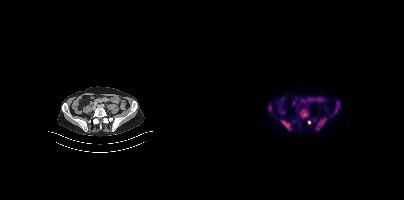
Findings: Coordinates are pixels of the whole 404×200 image, on the PET (right) panel. (showing 4 of 5 foci) PSMA-avid tumor lesion bounding boxes (x1, y1, x2, y2): x1=316 y1=118 x2=326 y2=129; x1=299 y1=109 x2=308 y2=118; x1=281 y1=120 x2=290 y2=130. Small PSMA-avid focus (2 to 4 PET voxels across) near (center x, center y): (309, 122).
- Left: CT. Right: PSMA PET, same axial level, 18F tracer
- acquired on Siemens Biograph mCT Flow 20
- PET matrix 200×200, 4.1 mm in-plane voxel size